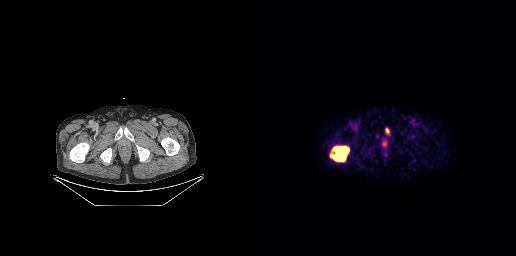
Coordinates are pixels of the whole 516×256 image, on the PET (right) panel. PSMA-avid tumor lesion bounding boxes:
| # | x0 | y0 | x1 | y1 |
|---|---|---|---|---|
| 1 | 329 | 145 | 350 | 162 |
| 2 | 382 | 142 | 386 | 146 |
| 3 | 386 | 128 | 389 | 133 |
Paired axial CT (left) and PSMA PET (right), [18F]PSMA-1007 tracer. Slice 51 of 263. PET matrix 256×256, 2.7 mm in-plane voxel size.